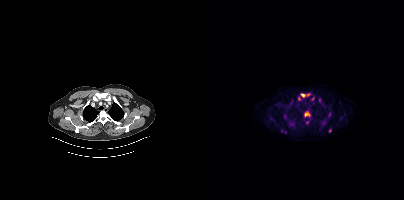
- Left: CT. Right: PSMA PET, same axial level, [18F]PSMA-1007 tracer
- acquired on Siemens Biograph mCT Flow 20
- PET matrix 200×200, 4.1 mm in-plane voxel size
Findings: Coordinates are pixels of the whole 404×200 image, on the PET (right) panel. (showing 8 of 10 foci) PSMA-avid tumor lesion bounding boxes (x0, y0)-(x1, y1): (300, 93)-(309, 97); (304, 112)-(310, 117); (281, 129)-(286, 133); (306, 120)-(309, 124). Small PSMA-avid foci (2 to 4 PET voxels across) near (center x, center y): (329, 115); (330, 130); (299, 98); (312, 98).